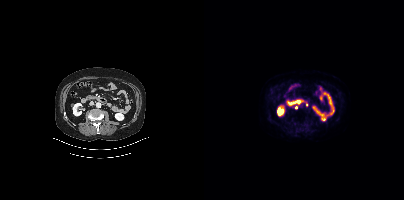
Coordinates are pixels of the whole 404×200 image, on the PET (right) panel. (showing 1 of 2 foci) Small PSMA-avid focus (2 to 4 PET voxels across) near (center x, center y): (306, 104).